modality: PSMA PET/CT | tracer: 68Ga-PSMA | view: axial | PET matrix: 168×168
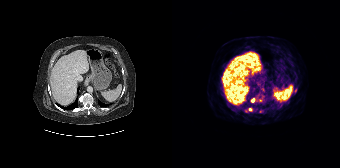
Coordinates are pixels of the whole 340×168 image, on the PET (right) panel. (showing 3 of 6 foci) PSMA-avid tumor lesion bounding boxes (x0, y0)-(x1, y1): (251, 98)-(255, 102) / (248, 108)-(252, 111). Small PSMA-avid focus (2 to 4 PET voxels across) near (center x, center y): (295, 90).